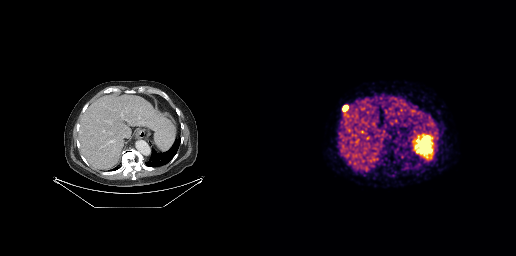
{"modality":"PSMA PET/CT","view":"axial","tracer":"68Ga-PSMA","image_size":[516,256],"boxes_on":"pet_panel","coord_format":"x0,y0,x1,y1","lesion_bboxes":[[342,105,348,111]]}